Left: CT. Right: PSMA PET, same axial level, 18F-PSMA tracer. Acquired on Siemens Biograph mCT Flow 20. PET matrix 200×200, 4.1 mm in-plane voxel size.
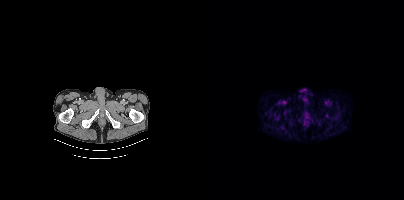
No tumor lesions annotated on this slice.